- Two-panel axial: CT | PSMA PET, 18F-PSMA tracer
- acquired on GE Discovery 690
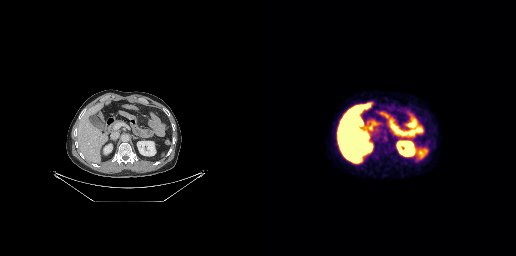
Findings: This slice has no annotated PSMA-avid lesion.